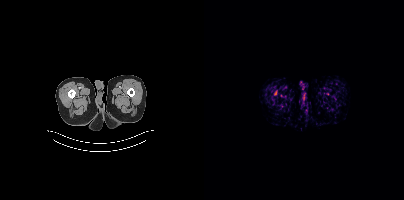
Findings: No tumor lesions annotated on this slice.
Technique: Two-panel axial: CT | PSMA PET, [18F]PSMA-1007 tracer. acquired on Siemens Biograph mCT Flow 20. slice position z = -1580 mm. PET matrix 200×200, 4.1 mm in-plane voxel size.